Technique: Two-panel axial: CT | PSMA PET, 18F tracer. acquired on GE Discovery 690. slice position z = -796 mm. PET matrix 256×256, 2.7 mm in-plane voxel size.
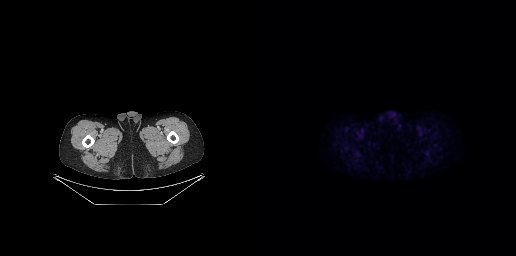
Findings: No tumor lesions annotated on this slice.